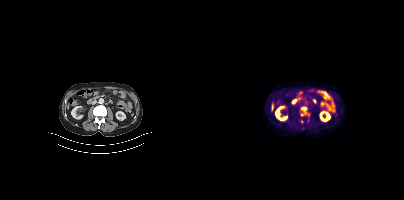
{"modality":"PSMA PET/CT","view":"axial","tracer":"18F","image_size":[404,200],"boxes_on":"pet_panel","coord_format":"x0,y0,x1,y1","lesion_bboxes":[[302,107,306,113]],"small_foci_centers":[[301,114]]}